- Left: CT. Right: PSMA PET, same axial level, 18F-PSMA tracer
- acquired on Siemens Biograph mCT Flow 20
- slice 115 of 403
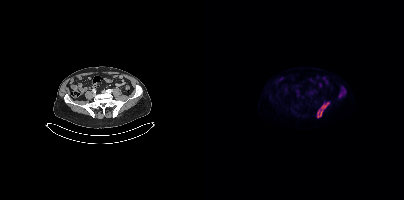
Findings: Coordinates are pixels of the whole 404×200 image, on the PET (right) panel. PSMA-avid tumor lesion bounding boxes (x1, y1, x2, y2): x1=317 y1=102 x2=329 y2=117 | x1=339 y1=91 x2=343 y2=96.